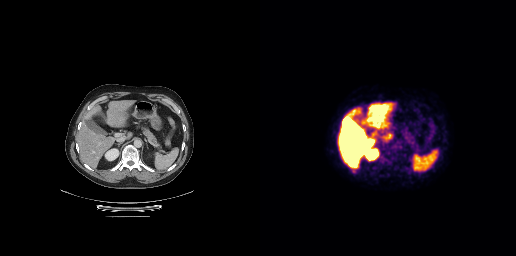
Technique: Paired axial CT (left) and PSMA PET (right), [18F]PSMA-1007 tracer. slice position z = -416 mm. PET matrix 256×256, 2.7 mm in-plane voxel size.
Findings: Only PSMA-avid lesion pieces thinner than 2 PET voxels on this slice (not listed).